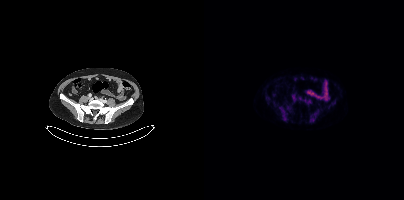
Findings: No tumor lesions annotated on this slice.
- Paired axial CT (left) and PSMA PET (right), [18F]PSMA-1007 tracer
- PET matrix 200×200, 4.1 mm in-plane voxel size